Two-panel axial: CT | PSMA PET, 68Ga tracer. Acquired on GE Discovery 690. PET matrix 256×256, 2.7 mm in-plane voxel size.
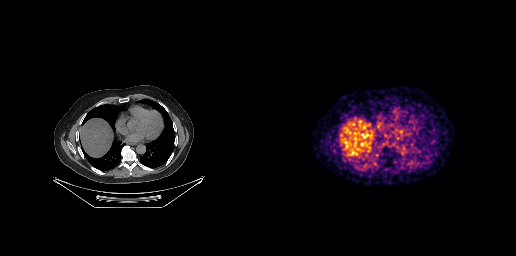
No tumor lesions annotated on this slice.